modality: PSMA PET/CT | tracer: [18F]PSMA-1007 | view: axial
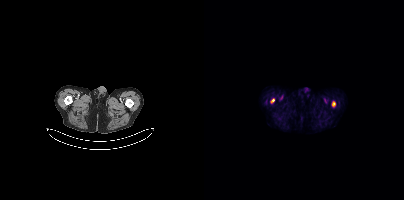
Coordinates are pixels of the whole 404×200 image, on the PET (right) panel. PSMA-avid tumor lesion bounding boxes (x1, y1, x2, y2): x1=270 y1=98 x2=274 y2=103 | x1=332 y1=101 x2=335 y2=106.